Paired axial CT (left) and PSMA PET (right), 18F tracer. Slice position z = -1316 mm.
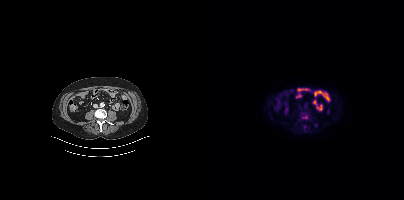
Coordinates are pixels of the whole 404×200 image, on the PET (right) panel. (showing 2 of 3 foci) PSMA-avid tumor lesion bounding box (x0,y0,x1,y1): [303,125,306,130]. Small PSMA-avid focus (2 to 4 PET voxels across) near (center x, center y): (316, 125).